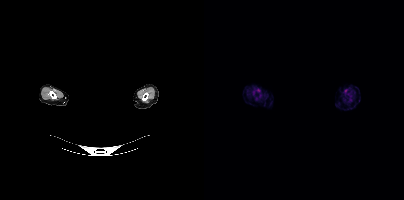
No tumor lesions annotated on this slice.
redaction: facial region redacted | modality: PSMA PET/CT | tracer: 18F-PSMA | view: axial | PET matrix: 200×200